Paired axial CT (left) and PSMA PET (right), [68Ga]Ga-PSMA-11 tracer. Acquired on Siemens Biograph 64-4R TruePoint. The head region is masked for de-identification.
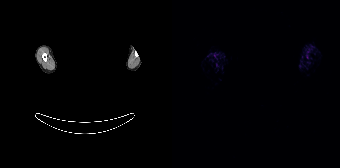
This slice has no annotated PSMA-avid lesion.